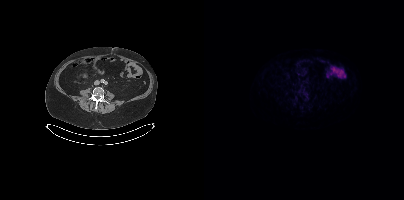
{"modality":"PSMA PET/CT","view":"axial","tracer":"[18F]PSMA-1007","image_size":[404,200],"boxes_on":"pet_panel","coord_format":"x0,y0,x1,y1","psma_avid_lesions":false}